Paired axial CT (left) and PSMA PET (right), 18F tracer. PET matrix 200×200, 4.1 mm in-plane voxel size.
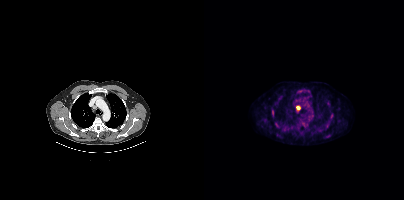
Coordinates are pixels of the whole 404×200 image, on the PET (right) panel. PSMA-avid tumor lesion bounding boxes (partial; 2 more foci not listed):
| # | x0 | y0 | x1 | y1 |
|---|---|---|---|---|
| 1 | 296 | 106 | 300 | 110 |
Small PSMA-avid focus (2 to 4 PET voxels across) near (center x, center y): (326, 125).